modality: PSMA PET/CT | tracer: [18F]PSMA-1007 | view: axial
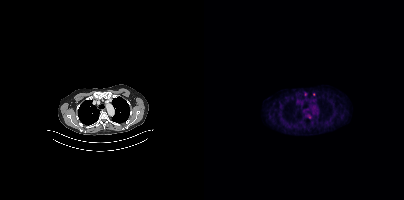
Only PSMA-avid lesion pieces thinner than 2 PET voxels on this slice (not listed).